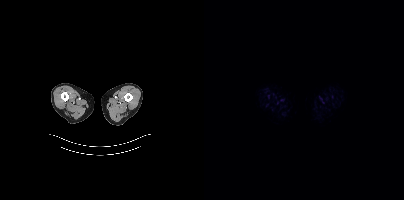
Findings: Negative for PSMA-avid disease on this slice.
- Two-panel axial: CT | PSMA PET, 18F-PSMA tracer
- PET matrix 200×200, 4.1 mm in-plane voxel size